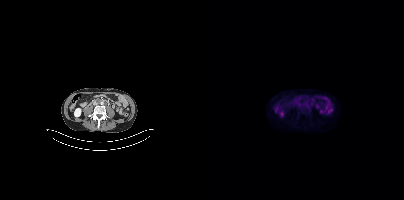
Only PSMA-avid lesion pieces thinner than 2 PET voxels on this slice (not listed). Paired axial CT (left) and PSMA PET (right), [18F]PSMA-1007 tracer.